modality: PSMA PET/CT | tracer: [68Ga]Ga-PSMA-11 | view: axial | PET matrix: 168×168
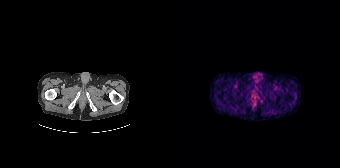
No PSMA-avid tumor lesions on this slice.